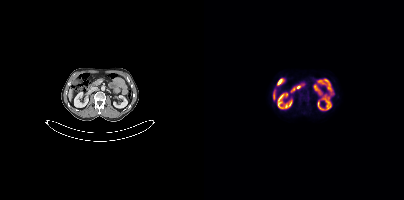
Technique: Paired axial CT (left) and PSMA PET (right), 18F tracer. acquired on Siemens Biograph mCT Flow 20. slice 182 of 409. PET matrix 200×200, 4.1 mm in-plane voxel size.
Findings: No PSMA-avid tumor lesions on this slice.